Technique: Left: CT. Right: PSMA PET, same axial level, [18F]PSMA-1007 tracer. acquired on GE Discovery 690. slice 113 of 263. PET matrix 256×256, 2.7 mm in-plane voxel size.
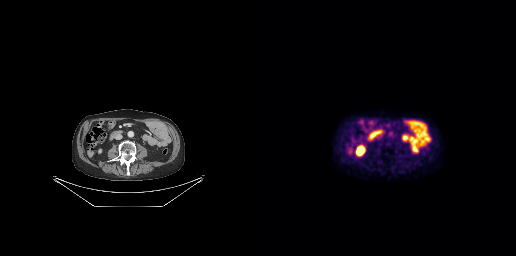
Findings: No tumor lesions annotated on this slice.